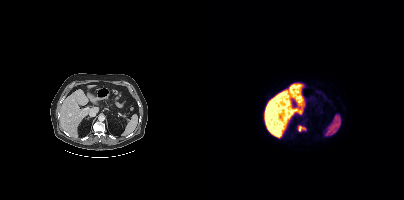
Coordinates are pixels of the whole 404×200 image, on the PET (right) panel. PSMA-avid tumor lesion bounding box (x1, y1, x2, y2): x1=298 y1=126 x2=305 y2=131.